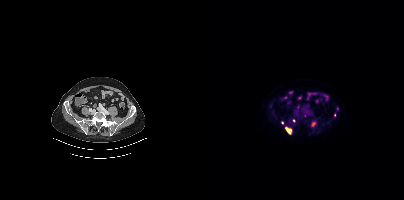
Coordinates are pixels of the whole 404×200 image, on the PET (right) panel. PSMA-avid tumor lesion bounding boxes:
| # | x0 | y0 | x1 | y1 |
|---|---|---|---|---|
| 1 | 285 | 127 | 291 | 133 |
| 2 | 311 | 122 | 315 | 126 |
Small PSMA-avid foci (2 to 4 PET voxels across) near (center x, center y): (337, 108); (334, 114); (293, 120); (282, 122).
Left: CT. Right: PSMA PET, same axial level, 18F-PSMA tracer. Slice 131 of 401.